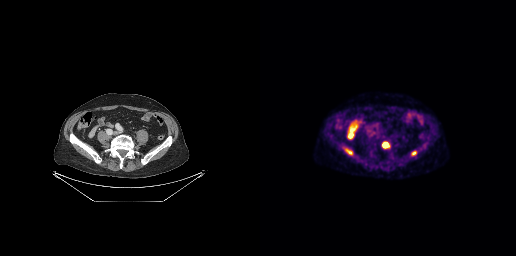
Coordinates are pixels of the whole 516×256 image, on the PET (right) panel. PSMA-avid tumor lesion bounding boxes (x0,y0,x1,y1): [411,151,416,155], [345,149,349,153]. Small PSMA-avid focus (2 to 4 PET voxels across) near (center x, center y): (385, 144). Left: CT. Right: PSMA PET, same axial level, [18F]PSMA-1007 tracer. Acquired on GE Discovery 690.